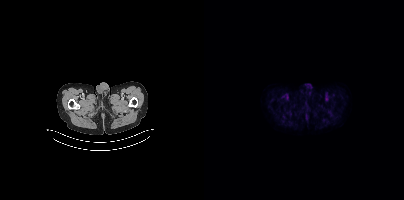
Negative for PSMA-avid disease on this slice.
modality: PSMA PET/CT | tracer: [18F]PSMA-1007 | view: axial